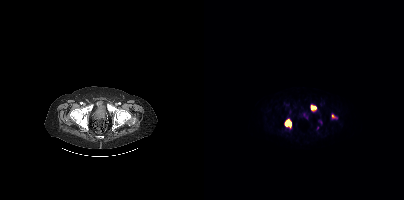
Left: CT. Right: PSMA PET, same axial level, [18F]PSMA-1007 tracer. Slice position z = -1462 mm.
Coordinates are pixels of the whole 404×200 image, on the PET (right) panel. PSMA-avid tumor lesion bounding boxes:
| # | x0 | y0 | x1 | y1 |
|---|---|---|---|---|
| 1 | 285 | 119 | 291 | 127 |
| 2 | 311 | 105 | 316 | 111 |
Small PSMA-avid focus (2 to 4 PET voxels across) near (center x, center y): (333, 115).